- Left: CT. Right: PSMA PET, same axial level, [18F]PSMA-1007 tracer
- acquired on Siemens Biograph mCT Flow 20
- slice position z = -638 mm
- PET matrix 200×200, 4.1 mm in-plane voxel size
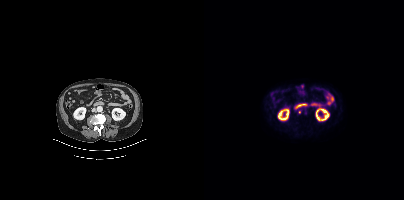
Findings: Coordinates are pixels of the whole 404×200 image, on the PET (right) panel. Small PSMA-avid focus (2 to 4 PET voxels across) near (center x, center y): (299, 112).